Technique: Two-panel axial: CT | PSMA PET, [18F]PSMA-1007 tracer. acquired on Siemens Biograph mCT Flow 20.
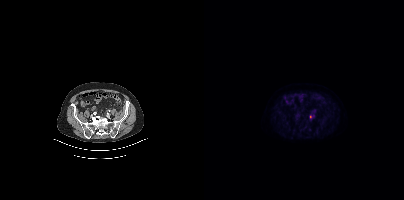
Findings: Coordinates are pixels of the whole 404×200 image, on the PET (right) panel. Small PSMA-avid focus (2 to 4 PET voxels across) near (center x, center y): (310, 116).